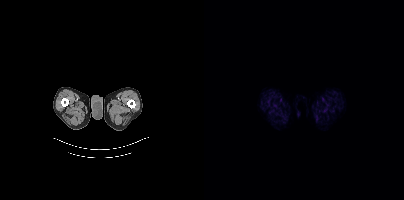
modality: PSMA PET/CT | tracer: 18F-PSMA | view: axial
No PSMA-avid tumor lesions on this slice.